Technique: Left: CT. Right: PSMA PET, same axial level, [68Ga]Ga-PSMA-11 tracer. slice 297 of 419. PET matrix 200×200, 4.1 mm in-plane voxel size.
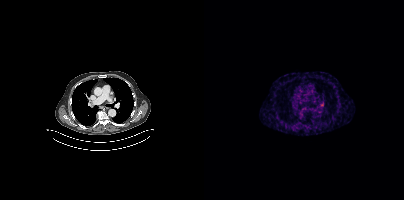
Findings: No PSMA-avid tumor lesions on this slice.